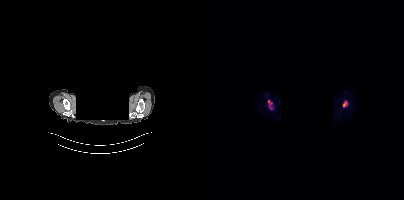
Technique: Paired axial CT (left) and PSMA PET (right), 18F-PSMA tracer. acquired on Siemens Biograph mCT Flow 20.
Note: The head region is masked for de-identification.
Findings: Coordinates are pixels of the whole 404×200 image, on the PET (right) panel. (showing 3 of 5 foci) PSMA-avid tumor lesion bounding box (x0,y0,x1,y1): [343,101,347,106]. Small PSMA-avid foci (2 to 4 PET voxels across) near (center x, center y): (268, 101); (271, 103).